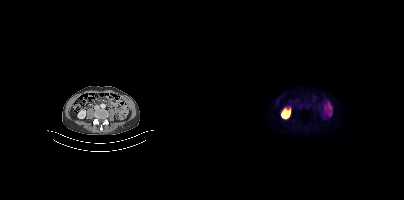
- Paired axial CT (left) and PSMA PET (right), 18F tracer
- slice 132 of 405
Findings: Only PSMA-avid lesion pieces thinner than 2 PET voxels on this slice (not listed).